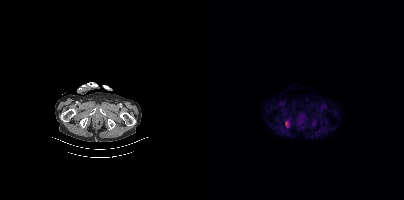
Technique: Left: CT. Right: PSMA PET, same axial level, 18F tracer.
Findings: Coordinates are pixels of the whole 404×200 image, on the PET (right) panel. PSMA-avid tumor lesion bounding box (x1, y1, x2, y2): x1=286 y1=121 x2=289 y2=125.